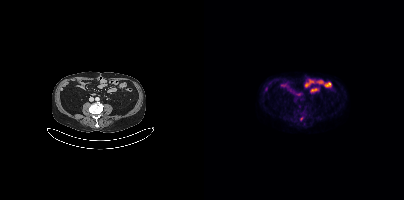
Only PSMA-avid lesion pieces thinner than 2 PET voxels on this slice (not listed). Left: CT. Right: PSMA PET, same axial level, [18F]PSMA-1007 tracer. Slice position z = -1276 mm. PET matrix 200×200, 4.1 mm in-plane voxel size.